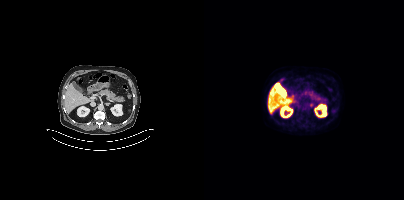
Coordinates are pixels of the whole 404×200 image, on the PET (right) panel. Small PSMA-avid focus (2 to 4 PET voxels across) near (center x, center y): (310, 104).